- Left: CT. Right: PSMA PET, same axial level, [18F]PSMA-1007 tracer
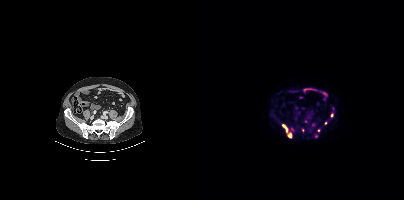
Findings: Coordinates are pixels of the whole 404×200 image, on the PET (right) panel. PSMA-avid tumor lesion bounding box (x0, y0)-(x1, y1): (282, 124)-(293, 137). Small PSMA-avid foci (2 to 4 PET voxels across) near (center x, center y): (332, 114) / (325, 123) / (302, 130) / (318, 130) / (316, 136).